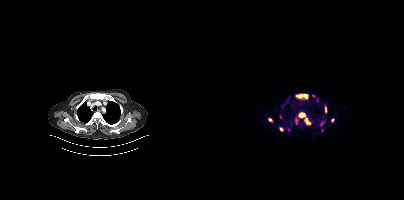
Findings: Coordinates are pixels of the whole 404×200 image, on the PET (right) panel. (showing 11 of 12 foci) PSMA-avid tumor lesion bounding boxes (x1, y1, x2, y2): x1=296 y1=94 x2=307 y2=98 | x1=304 y1=118 x2=311 y2=125 | x1=299 y1=113 x2=305 y2=117 | x1=324 y1=105 x2=326 y2=111 | x1=268 y1=118 x2=272 y2=121 | x1=295 y1=118 x2=297 y2=123 | x1=320 y1=121 x2=324 y2=125. Small PSMA-avid foci (2 to 4 PET voxels across) near (center x, center y): (281, 129) | (280, 116) | (332, 120) | (288, 129).
- Paired axial CT (left) and PSMA PET (right), 68Ga-PSMA tracer
- acquired on Siemens Biograph mCT Flow 20
- slice position z = 886 mm
- PET matrix 200×200, 4.1 mm in-plane voxel size